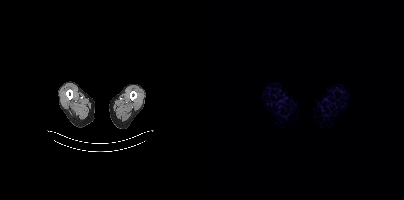
- Paired axial CT (left) and PSMA PET (right), 18F tracer
- PET matrix 200×200, 4.1 mm in-plane voxel size
Findings: Negative for PSMA-avid disease on this slice.